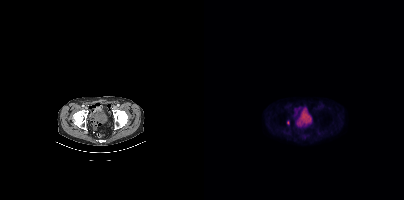
Coordinates are pixels of the whole 404×200 image, on the PET (right) panel. Small PSMA-avid focus (2 to 4 PET voxels across) near (center x, center y): (288, 122).